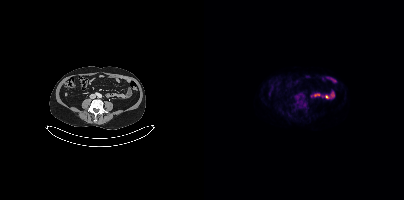
Paired axial CT (left) and PSMA PET (right), 18F tracer. Acquired on Siemens Biograph mCT Flow 20. Slice 155 of 431. No tumor lesions annotated on this slice.